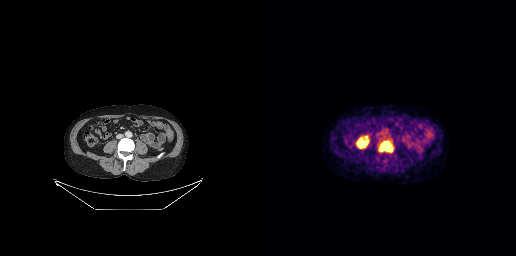
modality: PSMA PET/CT | tracer: 18F-PSMA | view: axial
Coordinates are pixels of the whole 516×256 image, on the PET (right) panel. PSMA-avid tumor lesion bounding box (x0, y0)-(x1, y1): (379, 140)-(393, 152).